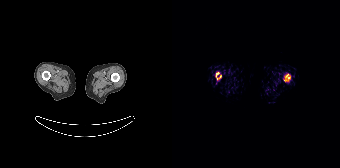
modality: PSMA PET/CT | tracer: 18F | view: axial
Coordinates are pixels of the whole 340×168 image, on the PET (right) panel. PSMA-avid tumor lesion bounding boxes (x1, y1, x2, y2): x1=283 y1=73 x2=290 y2=81 | x1=216 y1=72 x2=221 y2=79.